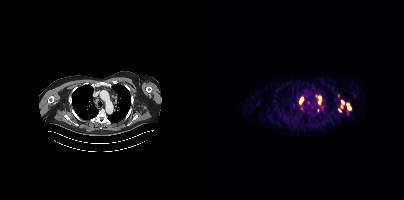
{"image_size":[404,200],"boxes_on":"pet_panel","coord_format":"x0,y0,x1,y1","partial":true,"lesion_bboxes":[[318,96,321,103],[299,98,303,103]],"small_foci_centers":[[349,107],[339,110],[342,102],[347,103],[338,95],[341,106]],"modality":"PSMA PET/CT","view":"axial","tracer":"68Ga"}